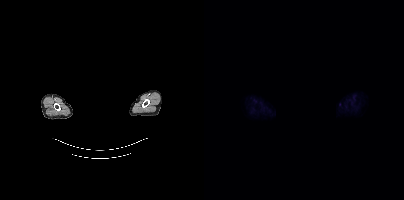
No PSMA-avid tumor lesions on this slice. Paired axial CT (left) and PSMA PET (right), 18F tracer. Slice 416 of 452. The face region was removed for patient privacy by blanking a rectangle over the head.